- Paired axial CT (left) and PSMA PET (right), 18F-PSMA tracer
- slice 161 of 299
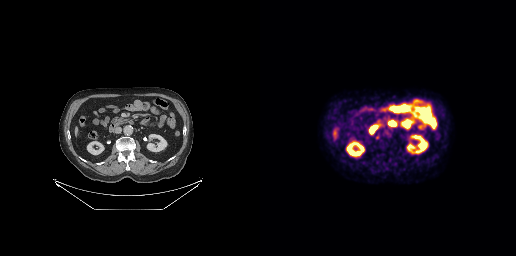
Findings: Coordinates are pixels of the whole 516×256 image, on the PET (right) panel. PSMA-avid tumor lesion bounding box (x1, y1, x2, y2): x1=376 y1=135 x2=378 y2=139.